modality: PSMA PET/CT | tracer: 18F | view: axial | PET matrix: 200×200
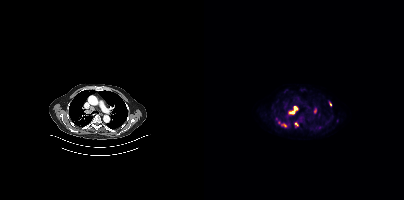
Coordinates are pixels of the whole 404×200 image, on the PET (right) panel. PSMA-avid tumor lesion bounding boxes (x1, y1, x2, y2): x1=289 y1=106 x2=297 y2=114; x1=281 y1=123 x2=286 y2=126. Small PSMA-avid foci (2 to 4 PET voxels across) near (center x, center y): (296, 123); (330, 103); (315, 111); (278, 122); (319, 127).